- Two-panel axial: CT | PSMA PET, 68Ga-PSMA tracer
- acquired on GE Discovery 690
- slice position z = -638 mm
- PET matrix 256×256, 2.7 mm in-plane voxel size
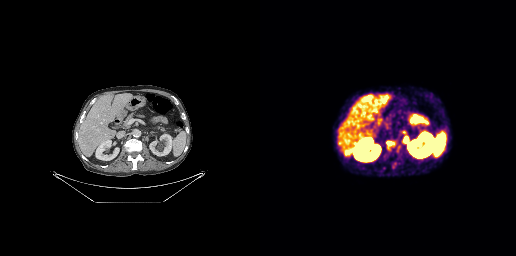
Findings: Coordinates are pixels of the whole 516×256 image, on the PET (right) panel. PSMA-avid tumor lesion bounding box (x1, y1, x2, y2): x1=404 y1=137 x2=407 y2=141. Small PSMA-avid focus (2 to 4 PET voxels across) near (center x, center y): (389, 143).